modality: PSMA PET/CT | tracer: 18F | view: axial
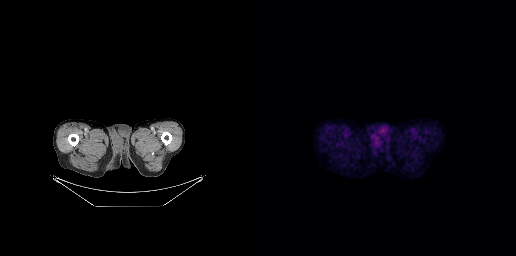
No tumor lesions annotated on this slice.